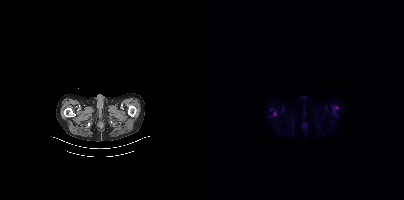
modality: PSMA PET/CT | tracer: 18F-PSMA | view: axial | PET matrix: 200×200
Coordinates are pixels of the whole 404×200 image, on the PET (right) panel. Small PSMA-avid focus (2 to 4 PET voxels across) near (center x, center y): (336, 107).